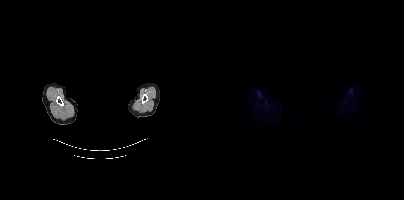
{"modality":"PSMA PET/CT","view":"axial","tracer":"18F-PSMA","image_size":[404,200],"boxes_on":"pet_panel","coord_format":"x0,y0,x1,y1","psma_avid_lesions":false,"deidentification":"face masked with black rectangle"}